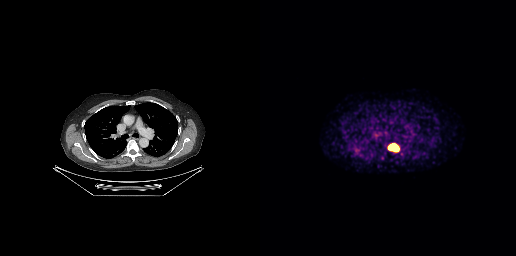
modality: PSMA PET/CT | tracer: [68Ga]Ga-PSMA-11 | view: axial
Coordinates are pixels of the whole 516×256 image, on the PET (right) panel. PSMA-avid tumor lesion bounding box (x0, y0)-(x1, y1): (387, 143)-(399, 152).